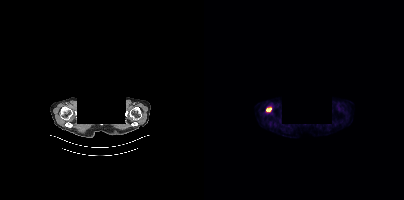
Technique: Paired axial CT (left) and PSMA PET (right), 18F tracer. slice 350 of 405. PET matrix 200×200, 4.1 mm in-plane voxel size.
Note: Head region blanked for anonymization (face removed).
Findings: Coordinates are pixels of the whole 404×200 image, on the PET (right) panel. PSMA-avid tumor lesion bounding box (x0,y0,x1,y1): [266,107,271,111].